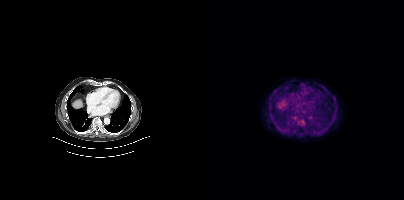
{"modality":"PSMA PET/CT","view":"axial","tracer":"18F-PSMA","image_size":[404,200],"boxes_on":"pet_panel","coord_format":"x0,y0,x1,y1","lesion_bboxes":[[300,120,304,123]]}